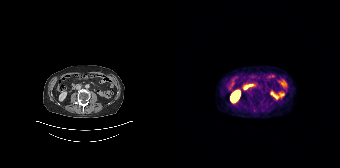
{"modality":"PSMA PET/CT","view":"axial","tracer":"68Ga-PSMA","image_size":[340,168],"boxes_on":"pet_panel","coord_format":"x0,y0,x1,y1","psma_avid_lesions":false}